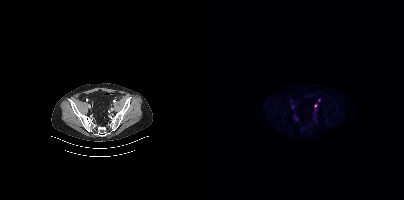
Coordinates are pixels of the whole 404×200 image, on the PET (right) panel. (showing 1 of 2 foci) Small PSMA-avid focus (2 to 4 PET voxels across) near (center x, center y): (315, 105). Two-panel axial: CT | PSMA PET, 18F tracer. Acquired on Siemens Biograph mCT Flow 20. Slice position z = -1485 mm. PET matrix 200×200, 4.1 mm in-plane voxel size.